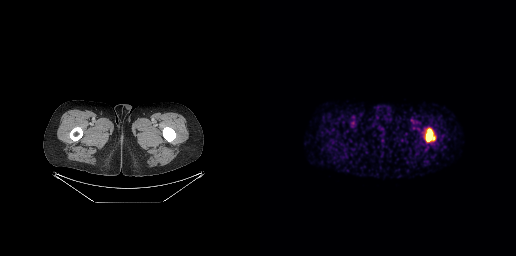
Coordinates are pixels of the whole 516×256 image, on the PET (right) panel. PSMA-avid tumor lesion bounding boxes:
| # | x0 | y0 | x1 | y1 |
|---|---|---|---|---|
| 1 | 426 | 128 | 434 | 141 |
Paired axial CT (left) and PSMA PET (right), [68Ga]Ga-PSMA-11 tracer. Acquired on GE Discovery 690. PET matrix 256×256, 2.7 mm in-plane voxel size.